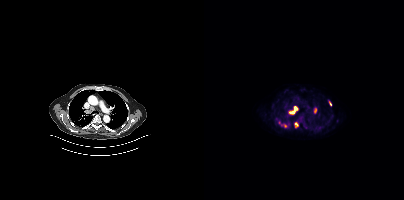
Technique: Left: CT. Right: PSMA PET, same axial level, 18F-PSMA tracer. PET matrix 200×200, 4.1 mm in-plane voxel size.
Findings: Coordinates are pixels of the whole 404×200 image, on the PET (right) panel. (showing 5 of 7 foci) PSMA-avid tumor lesion bounding boxes (x0,y0,x1,y1): [289,106,297,114]; [314,108,316,112]; [295,122,298,126]; [329,101,331,105]. Small PSMA-avid focus (2 to 4 PET voxels across) near (center x, center y): (285, 125).